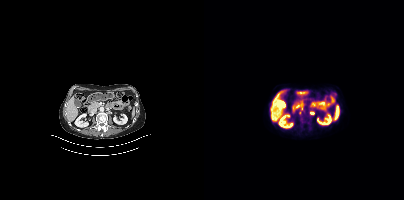
Two-panel axial: CT | PSMA PET, 18F tracer. Acquired on Siemens Biograph mCT Flow 20. Slice 184 of 401. PET matrix 200×200, 4.1 mm in-plane voxel size. Coordinates are pixels of the whole 404×200 image, on the PET (right) panel. PSMA-avid tumor lesion bounding boxes (x0,y0,x1,y1): [299,108,303,114] [310,111,314,114].